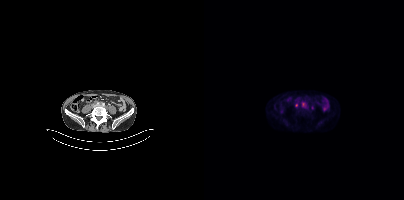
{"modality":"PSMA PET/CT","view":"axial","tracer":"18F","image_size":[404,200],"boxes_on":"pet_panel","coord_format":"x0,y0,x1,y1","lesion_bboxes":[],"small_foci_centers":[[303,104],[296,105]]}